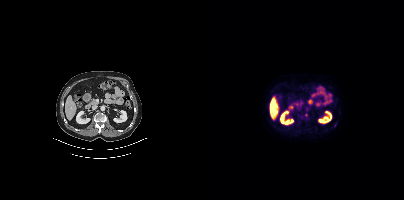
{"modality":"PSMA PET/CT","view":"axial","tracer":"[18F]PSMA-1007","image_size":[404,200],"boxes_on":"pet_panel","coord_format":"x0,y0,x1,y1","psma_avid_lesions":false}